Two-panel axial: CT | PSMA PET, 68Ga-PSMA tracer. Acquired on Siemens Biograph 64-4R TruePoint.
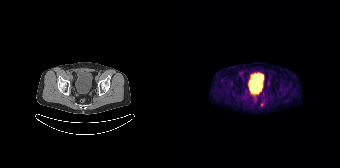
Coordinates are pixels of the whole 340×168 image, on the PET (right) panel. (showing 1 of 2 foci) Small PSMA-avid focus (2 to 4 PET voxels across) near (center x, center y): (262, 104).